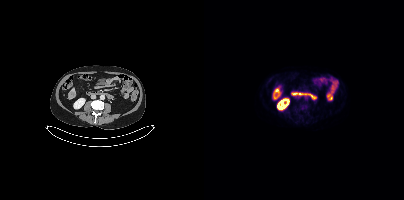
{"image_size":[404,200],"boxes_on":"pet_panel","coord_format":"x0,y0,x1,y1","psma_avid_lesions":false,"modality":"PSMA PET/CT","view":"axial","tracer":"18F-PSMA"}